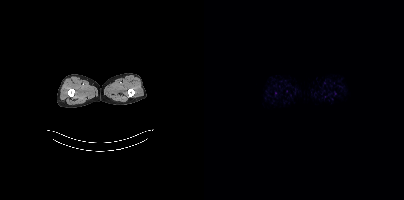
{"modality":"PSMA PET/CT","view":"axial","tracer":"18F","image_size":[404,200],"boxes_on":"pet_panel","coord_format":"x0,y0,x1,y1","psma_avid_lesions":false}